Technique: Paired axial CT (left) and PSMA PET (right), 18F-PSMA tracer. slice position z = 183 mm.
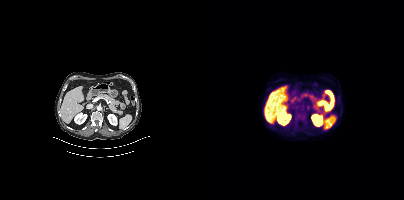
Findings: Negative for PSMA-avid disease on this slice.